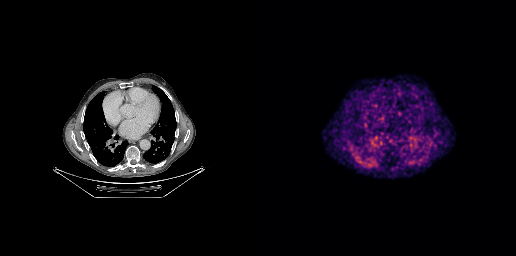
modality: PSMA PET/CT | tracer: 68Ga | view: axial
No PSMA-avid tumor lesions on this slice.